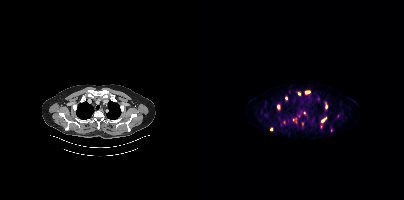
Coordinates are pixels of the whole 404×200 image, on the PET (right) panel. (showing 9 of 11 foci) PSMA-avid tumor lesion bounding boxes (x1, y1, x2, y2): x1=321 y1=117 x2=326 y2=123; x1=325 y1=102 x2=327 y2=109; x1=305 y1=91 x2=310 y2=94. Small PSMA-avid foci (2 to 4 PET voxels across) near (center x, center y): (299, 93); (278, 106); (271, 129); (286, 98); (321, 126); (304, 112).